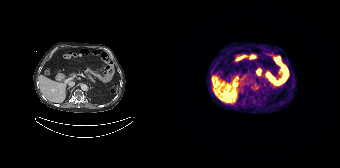
{"image_size":[340,168],"boxes_on":"pet_panel","coord_format":"x0,y0,x1,y1","psma_avid_lesions":false,"modality":"PSMA PET/CT","view":"axial","tracer":"[68Ga]Ga-PSMA-11"}